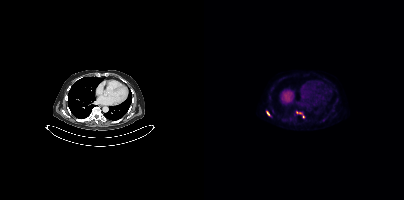
- Two-panel axial: CT | PSMA PET, 18F tracer
- acquired on Siemens Biograph mCT Flow 20
- PET matrix 200×200, 4.1 mm in-plane voxel size
Findings: Coordinates are pixels of the whole 404×200 image, on the PET (right) panel. (showing 2 of 4 foci) Small PSMA-avid foci (2 to 4 PET voxels across) near (center x, center y): (268, 113) | (303, 116).